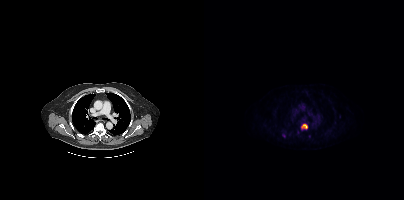
Coordinates are pixels of the whole 404×200 image, on the PET (right) panel. PSMA-avid tumor lesion bounding box (x0,y0,x1,y1): [301,124,307,128]. Small PSMA-avid foci (2 to 4 PET voxels across) near (center x, center y): (283, 135); (309, 136).
modality: PSMA PET/CT | tracer: [18F]PSMA-1007 | view: axial